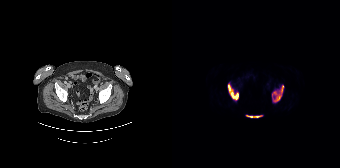
Coordinates are pixels of the whole 340×168 image, on the PET (right) panel. PSMA-avid tumor lesion bounding boxes (x1, y1, x2, y2): x1=272 y1=85 x2=283 y2=102 / x1=227 y1=83 x2=238 y2=100 / x1=246 y1=115 x2=262 y2=117.